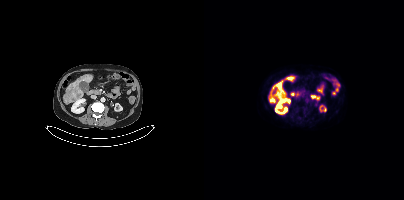
Coordinates are pixels of the whole 404×200 image, on the PET (right) panel. PSMA-avid tumor lesion bounding boxes:
| # | x0 | y0 | x1 | y1 |
|---|---|---|---|---|
| 1 | 277 | 82 | 281 | 87 |
Paired axial CT (left) and PSMA PET (right), 18F tracer.